modality: PSMA PET/CT | tracer: [68Ga]Ga-PSMA-11 | view: axial
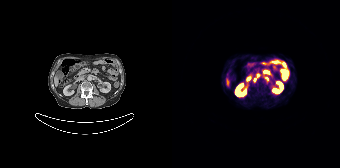
Coordinates are pixels of the whole 340×168 image, on the PET (right) panel. Small PSMA-avid foci (2 to 4 PET voxels across) near (center x, center y): (267, 78) | (254, 79).